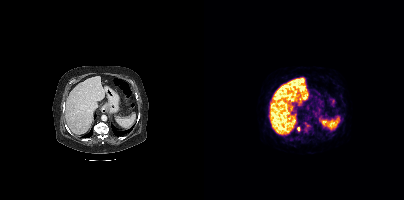
Paired axial CT (left) and PSMA PET (right), [68Ga]Ga-PSMA-11 tracer. Acquired on Siemens Biograph mCT Flow 20. Slice 239 of 444. Coordinates are pixels of the whole 404×200 image, on the PET (right) panel. PSMA-avid tumor lesion bounding box (x1, y1, x2, y2): x1=297 y1=127 x2=300 y2=131. Small PSMA-avid focus (2 to 4 PET voxels across) near (center x, center y): (307, 125).